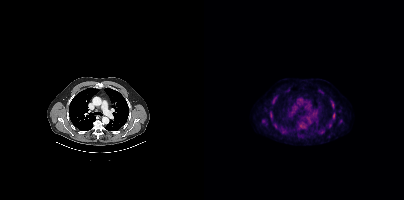
Coordinates are pixels of the whole 404×200 image, on the PET (right) panel. (showing 2 of 4 foci) PSMA-avid tumor lesion bounding boxes (x0, y0)-(x1, y1): (272, 99)-(275, 103) / (332, 103)-(334, 108).